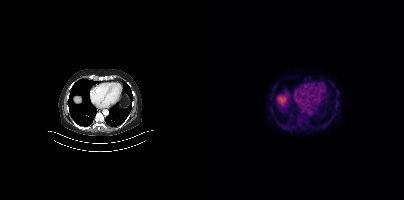
Negative for PSMA-avid disease on this slice.
modality: PSMA PET/CT | tracer: 18F-PSMA | view: axial | PET matrix: 200×200